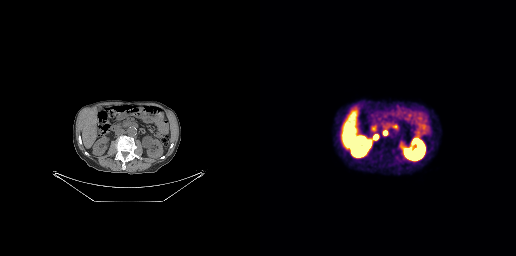
Technique: Two-panel axial: CT | PSMA PET, [68Ga]Ga-PSMA-11 tracer.
Findings: Coordinates are pixels of the whole 516×256 image, on the PET (right) panel. PSMA-avid tumor lesion bounding boxes (x0, y0)-(x1, y1): (374, 135)-(378, 139) / (383, 131)-(387, 134).